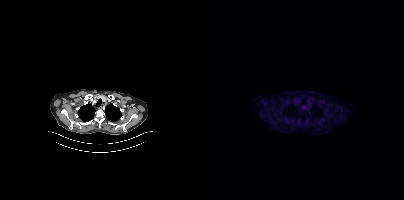
No tumor lesions annotated on this slice.